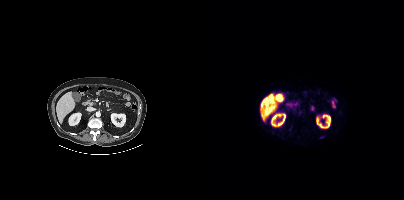
This slice has no annotated PSMA-avid lesion. Left: CT. Right: PSMA PET, same axial level, 18F tracer. PET matrix 200×200, 4.1 mm in-plane voxel size.